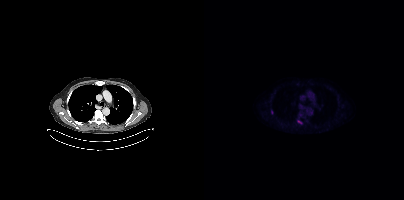
Findings: Coordinates are pixels of the whole 404×200 image, on the PET (right) panel. Small PSMA-avid foci (2 to 4 PET voxels across) near (center x, center y): (299, 121); (271, 112).
Technique: Left: CT. Right: PSMA PET, same axial level, 18F-PSMA tracer. acquired on Siemens Biograph mCT Flow 20. slice 320 of 431.